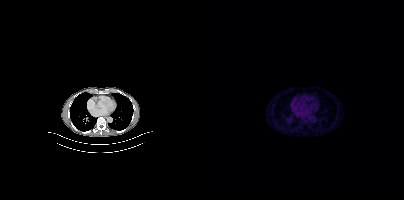
Findings: No PSMA-avid tumor lesions on this slice.
- Left: CT. Right: PSMA PET, same axial level, 18F tracer
- acquired on Siemens Biograph mCT Flow 20